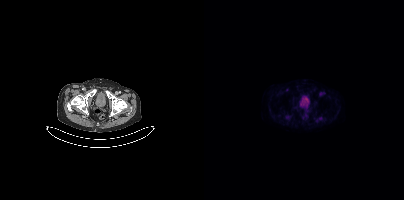
Left: CT. Right: PSMA PET, same axial level, 18F tracer. Slice position z = -804 mm. PET matrix 200×200, 4.1 mm in-plane voxel size. This slice has no annotated PSMA-avid lesion.